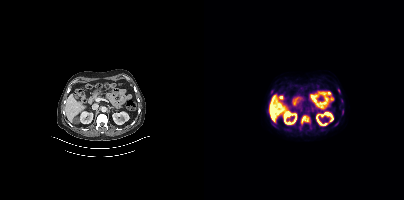
Left: CT. Right: PSMA PET, same axial level, [18F]PSMA-1007 tracer. PET matrix 200×200, 4.1 mm in-plane voxel size.
Coordinates are pixels of the whole 404×200 image, on the PET (right) panel. PSMA-avid tumor lesion bounding boxes (partial; 1 more focus not listed):
| # | x0 | y0 | x1 | y1 |
|---|---|---|---|---|
| 1 | 301 | 115 | 310 | 124 |
| 2 | 271 | 90 | 273 | 94 |
| 3 | 342 | 110 | 343 | 114 |
Small PSMA-avid foci (2 to 4 PET voxels across) near (center x, center y): (336, 123); (338, 90).